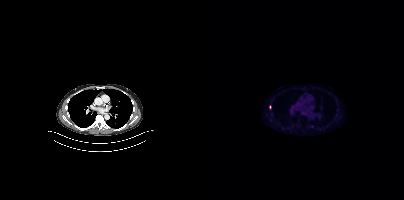
Findings: Coordinates are pixels of the whole 404×200 image, on the PET (right) panel. (showing 1 of 2 foci) Small PSMA-avid focus (2 to 4 PET voxels across) near (center x, center y): (311, 126).
- Left: CT. Right: PSMA PET, same axial level, 18F-PSMA tracer
- acquired on Siemens Biograph mCT Flow 20